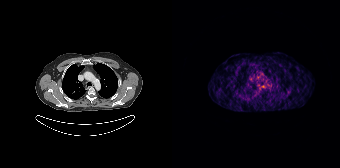
This slice has no annotated PSMA-avid lesion. Left: CT. Right: PSMA PET, same axial level, 68Ga-PSMA tracer.